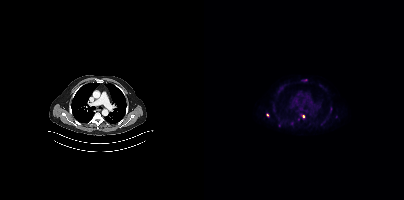
Coordinates are pixels of the whole 404×200 image, on the PET (right) panel. Small PSMA-avid foci (2 to 4 PET voxels across) near (center x, center y): (303, 116) | (267, 115) | (305, 79).
modality: PSMA PET/CT | tracer: [18F]PSMA-1007 | view: axial